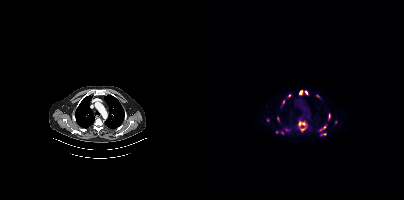
modality: PSMA PET/CT | tracer: 18F | view: axial
Coordinates are pixels of the whole 404×200 image, on the PET (right) panel. (showing 10 of 13 foci) PSMA-avid tumor lesion bounding box (x0, y0)-(x1, y1): (298, 121)-(305, 125). Small PSMA-avid foci (2 to 4 PET voxels across) near (center x, center y): (300, 92); (306, 92); (302, 130); (324, 133); (324, 127); (320, 129); (317, 95); (283, 101); (277, 117).